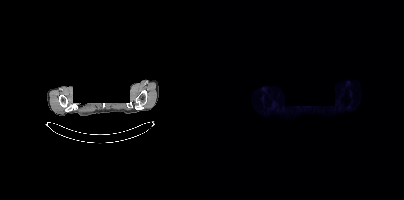
De-identified by setting a box covering the face to black before release. Two-panel axial: CT | PSMA PET, 18F-PSMA tracer. PET matrix 200×200, 4.1 mm in-plane voxel size. Negative for PSMA-avid disease on this slice.